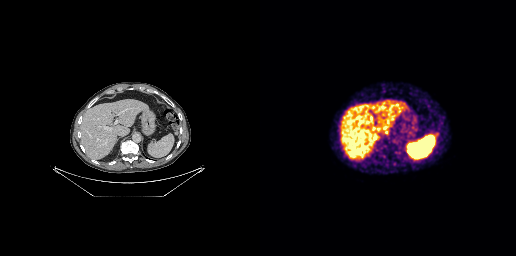
Coordinates are pixels of the whole 516×256 image, on the PET (right) panel. PSMA-avid tumor lesion bounding box (x0,y0,x1,y1): [434,133,438,138]. Two-panel axial: CT | PSMA PET, [68Ga]Ga-PSMA-11 tracer. Slice position z = -545 mm.